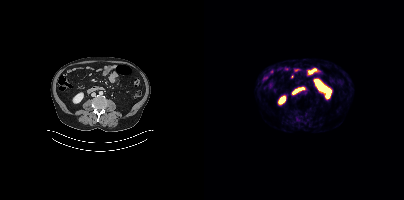
Left: CT. Right: PSMA PET, same axial level, 68Ga tracer. Acquired on Siemens Biograph mCT Flow 20. Slice position z = -880 mm. PET matrix 200×200, 4.1 mm in-plane voxel size. Negative for PSMA-avid disease on this slice.